modality: PSMA PET/CT | tracer: [18F]PSMA-1007 | view: axial
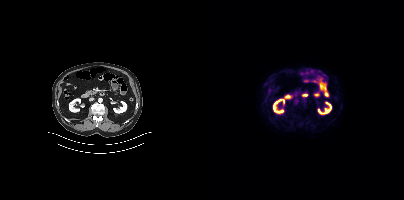
This slice has no annotated PSMA-avid lesion.